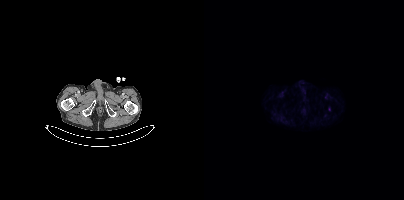
Only PSMA-avid lesion pieces thinner than 2 PET voxels on this slice (not listed).
modality: PSMA PET/CT | tracer: 18F | view: axial